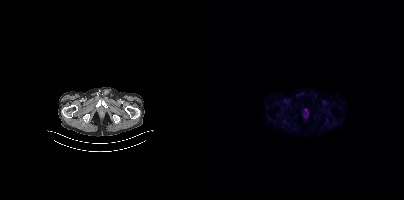
This slice has no annotated PSMA-avid lesion.